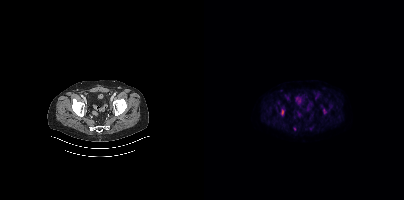
{"modality":"PSMA PET/CT","view":"axial","tracer":"18F","image_size":[404,200],"boxes_on":"pet_panel","coord_format":"x0,y0,x1,y1","partial":true,"lesion_bboxes":[[281,109,283,115]],"small_foci_centers":[[294,128]]}